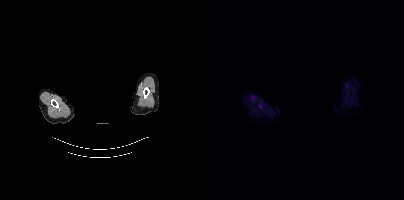
{"modality":"PSMA PET/CT","view":"axial","tracer":"18F-PSMA","image_size":[404,200],"boxes_on":"pet_panel","coord_format":"x0,y0,x1,y1","de-identification":"rectangular block over head set to black","psma_avid_lesions":false}